Paired axial CT (left) and PSMA PET (right), 18F-PSMA tracer. Slice 299 of 438. PET matrix 200×200, 4.1 mm in-plane voxel size.
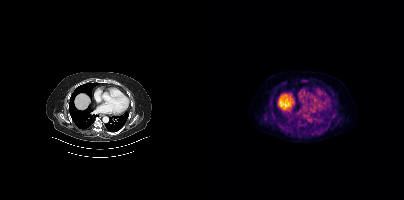
This slice has no annotated PSMA-avid lesion.